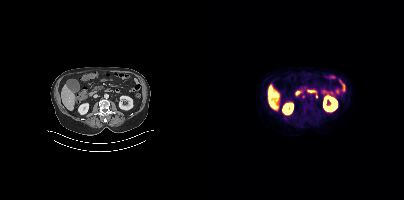
Two-panel axial: CT | PSMA PET, 18F-PSMA tracer. Acquired on Siemens Biograph mCT Flow 20. Coordinates are pixels of the whole 404×200 image, on the PET (right) panel. (showing 1 of 2 foci) PSMA-avid tumor lesion bounding box (x0,y0,x1,y1): [302,94,305,98].